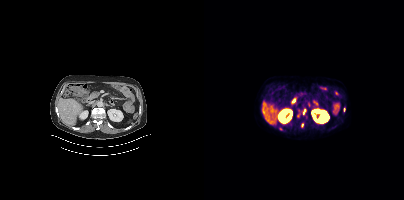
Findings: Only PSMA-avid lesion pieces thinner than 2 PET voxels on this slice (not listed).
Technique: Left: CT. Right: PSMA PET, same axial level, 18F tracer.